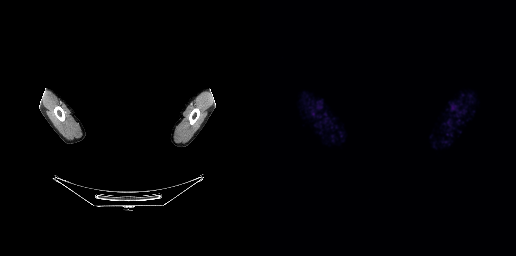
Head region blanked for anonymization (face removed). Paired axial CT (left) and PSMA PET (right), 68Ga tracer. Slice 176 of 189. PET matrix 256×256, 2.7 mm in-plane voxel size. This slice has no annotated PSMA-avid lesion.